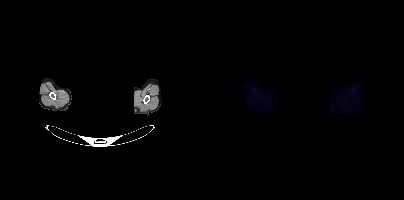
Facial anatomy redacted by setting a rectangular region of the head to black.
Negative for PSMA-avid disease on this slice.